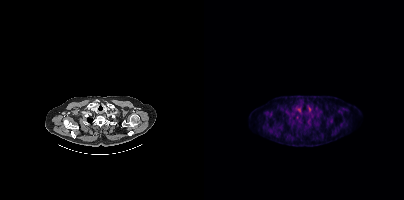
{"modality":"PSMA PET/CT","view":"axial","tracer":"[18F]PSMA-1007","image_size":[404,200],"boxes_on":"pet_panel","coord_format":"x0,y0,x1,y1","partial":true,"lesion_bboxes":[]}